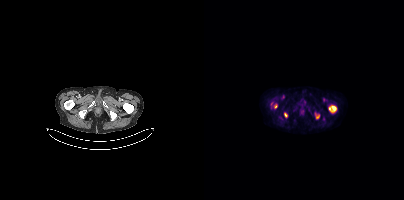
Coordinates are pixels of the whole 404×200 image, on the PET (right) panel. (showing 5 of 6 foci) PSMA-avid tumor lesion bounding boxes (x0, y0)-(x1, y1): (329, 105)-(336, 112) | (284, 112)-(287, 117) | (274, 104)-(277, 108). Small PSMA-avid foci (2 to 4 PET voxels across) near (center x, center y): (317, 116) | (271, 103).